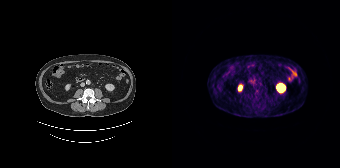
Negative for PSMA-avid disease on this slice. Paired axial CT (left) and PSMA PET (right), 68Ga tracer. Acquired on Siemens Biograph 64-4R TruePoint. Slice position z = -1036 mm.